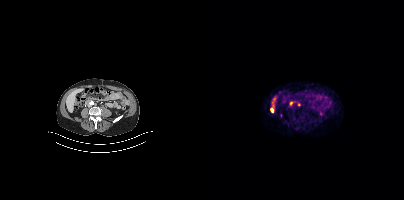
{"image_size":[404,200],"boxes_on":"pet_panel","coord_format":"x0,y0,x1,y1","partial":true,"lesion_bboxes":[],"small_foci_centers":[[291,103],[272,110]],"modality":"PSMA PET/CT","view":"axial","tracer":"[68Ga]Ga-PSMA-11"}